- Two-panel axial: CT | PSMA PET, 18F tracer
- acquired on Siemens Biograph mCT Flow 20
- slice position z = -866 mm
- PET matrix 200×200, 4.1 mm in-plane voxel size
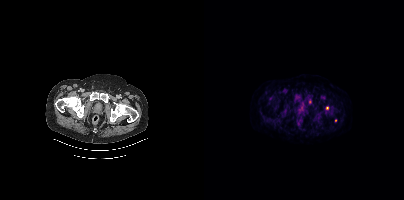
Findings: Coordinates are pixels of the whole 404×200 image, on the PET (right) panel. Small PSMA-avid foci (2 to 4 PET voxels across) near (center x, center y): (327, 107); (335, 120); (309, 101).